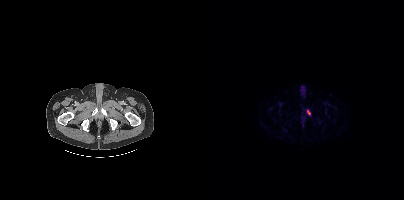
Findings: Coordinates are pixels of the whole 404×200 image, on the PET (right) panel. PSMA-avid tumor lesion bounding box (x0, y0)-(x1, y1): (307, 110)-(310, 114).
Technique: Left: CT. Right: PSMA PET, same axial level, 18F tracer. acquired on Siemens Biograph mCT Flow 20.